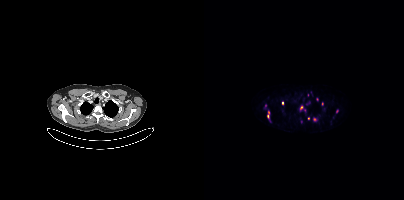
Two-panel axial: CT | PSMA PET, [68Ga]Ga-PSMA-11 tracer. Slice 335 of 411. PET matrix 200×200, 4.1 mm in-plane voxel size.
Coordinates are pixels of the whole 404×200 image, on the PET (right) panel. PSMA-avid tumor lesion bounding boxes (partial; 5 more foci not listed):
| # | x0 | y0 | x1 | y1 |
|---|---|---|---|---|
| 1 | 267 | 111 | 269 | 117 |
| 2 | 265 | 104 | 266 | 108 |
Small PSMA-avid foci (2 to 4 PET voxels across) near (center x, center y): (301, 107); (314, 119); (337, 111); (322, 103); (282, 102).